Technique: Two-panel axial: CT | PSMA PET, 18F tracer. acquired on Siemens Biograph mCT Flow 20. slice position z = -907 mm.
Note: Head region blanked for anonymization (face removed).
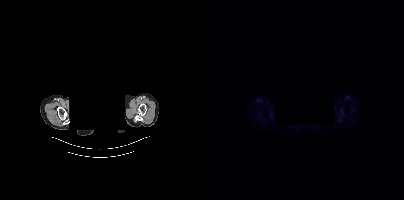
Findings: No tumor lesions annotated on this slice.